- Two-panel axial: CT | PSMA PET, 18F tracer
- PET matrix 200×200, 4.1 mm in-plane voxel size
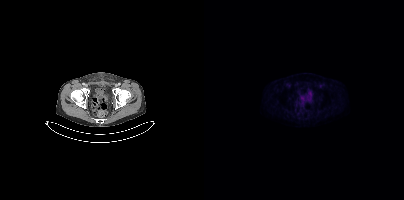
Findings: This slice has no annotated PSMA-avid lesion.